Paired axial CT (left) and PSMA PET (right), 18F-PSMA tracer. Acquired on Siemens Biograph mCT Flow 20. Slice position z = -1140 mm.
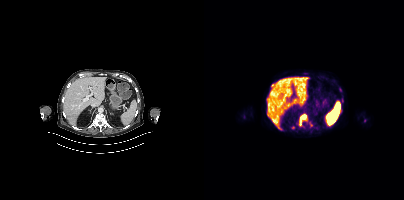
Coordinates are pixels of the whole 404×200 image, on the PET (right) panel. PSMA-avid tumor lesion bounding boxes (partial; 4 more foci not listed):
| # | x0 | y0 | x1 | y1 |
|---|---|---|---|---|
| 1 | 300 | 114 | 306 | 124 |
| 2 | 339 | 99 | 343 | 105 |